Left: CT. Right: PSMA PET, same axial level, [18F]PSMA-1007 tracer. PET matrix 200×200, 4.1 mm in-plane voxel size.
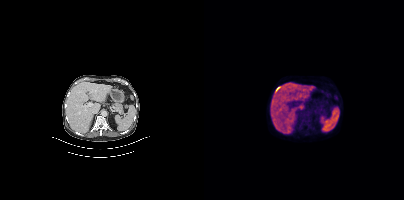
No tumor lesions annotated on this slice.